modality: PSMA PET/CT | tracer: 18F | view: axial | PET matrix: 200×200
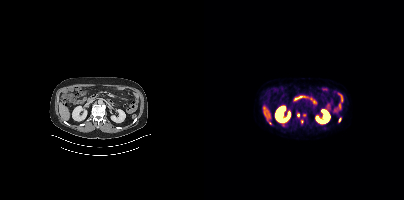
Coordinates are pixels of the whole 404×200 image, on the PET (right) panel. Small PSMA-avid foci (2 to 4 PET voxels across) near (center x, center y): (298, 115) | (339, 119) | (269, 122) | (267, 117).